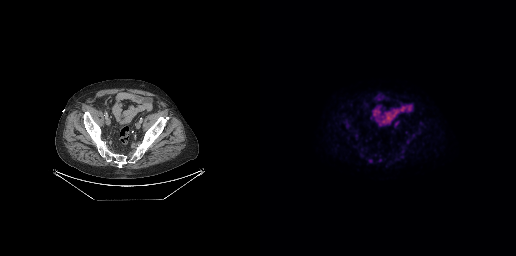
Technique: Paired axial CT (left) and PSMA PET (right), [18F]PSMA-1007 tracer. acquired on GE Discovery 690.
Findings: This slice has no annotated PSMA-avid lesion.